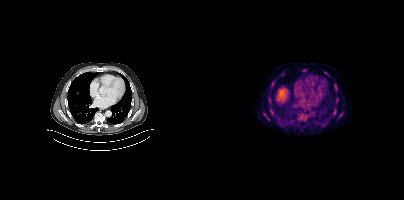
Coordinates are pixels of the whole 404×200 image, on the PET (right) panel. (showing 6 of 9 foci) PSMA-avid tumor lesion bounding boxes (x0,y0,x1,y1): [264,113,269,120], [302,69,307,72]. Small PSMA-avid foci (2 to 4 PET voxels across) near (center x, center y): (282, 73), (336, 89), (335, 110), (326, 73). Two-panel axial: CT | PSMA PET, [18F]PSMA-1007 tracer. PET matrix 200×200, 4.1 mm in-plane voxel size.